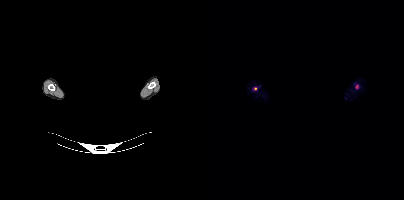
Coordinates are pixels of the whole 404×200 image, on the PET (right) panel. PSMA-avid tumor lesion bounding boxes:
| # | x0 | y0 | x1 | y1 |
|---|---|---|---|---|
| 1 | 355 | 84 | 359 | 89 |
| 2 | 253 | 87 | 257 | 90 |
Left: CT. Right: PSMA PET, same axial level, 18F-PSMA tracer. Acquired on Siemens Biograph mCT Flow 20. Any black rectangle over the head is a privacy mask, not anatomy.